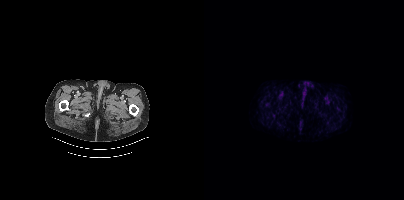
Left: CT. Right: PSMA PET, same axial level, [18F]PSMA-1007 tracer. Acquired on Siemens Biograph mCT Flow 20. Slice 29 of 425. This slice has no annotated PSMA-avid lesion.